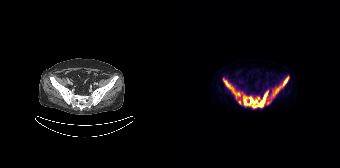
Technique: Left: CT. Right: PSMA PET, same axial level, [18F]PSMA-1007 tracer. acquired on Siemens Biograph 64-4R TruePoint. PET matrix 168×168, 4.1 mm in-plane voxel size.
Findings: Coordinates are pixels of the whole 340×168 image, on the PET (right) panel. PSMA-avid tumor lesion bounding boxes (x0,y0,x1,y1): [242,90,268,108]; [271,76,289,98]; [223,78,240,98]; [238,100,241,104]. Small PSMA-avid focus (2 to 4 PET voxels across) near (center x, center y): (268, 102).